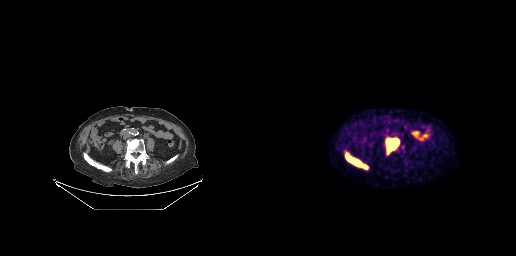
Coordinates are pixels of the whole 516×256 image, on the PET (right) panel. PSMA-avid tumor lesion bounding boxes (x0,y0,x1,y1): [385,138,399,154] [345,153,367,169].